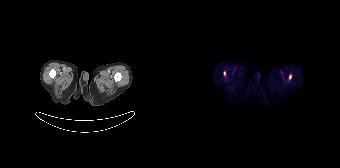
Findings: Coordinates are pixels of the whole 340×168 image, on the PET (right) panel. (showing 1 of 2 foci) Small PSMA-avid focus (2 to 4 PET voxels across) near (center x, center y): (290, 76).
Technique: Two-panel axial: CT | PSMA PET, 68Ga tracer. acquired on Siemens Biograph 64-4R TruePoint. slice 19 of 165. PET matrix 168×168, 4.1 mm in-plane voxel size.